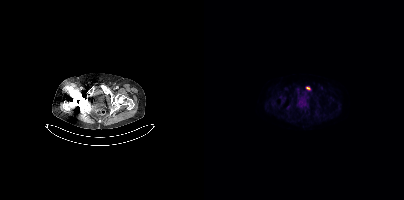
Coordinates are pixels of the whole 404×200 image, on the PET (right) panel. PSMA-avid tumor lesion bounding box (x0, y0)-(x1, y1): (306, 86)-(310, 90).